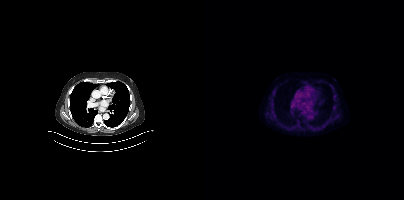
Left: CT. Right: PSMA PET, same axial level, [18F]PSMA-1007 tracer. No PSMA-avid tumor lesions on this slice.